- Two-panel axial: CT | PSMA PET, 18F tracer
- acquired on Siemens Biograph mCT Flow 20
- PET matrix 200×200, 4.1 mm in-plane voxel size
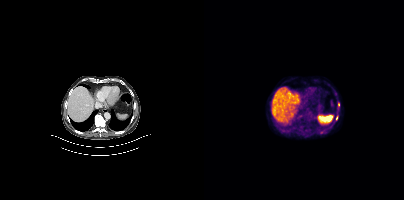
Findings: Coordinates are pixels of the whole 404×200 image, on the PET (right) panel. Small PSMA-avid foci (2 to 4 PET voxels across) near (center x, center y): (336, 117) | (338, 104).